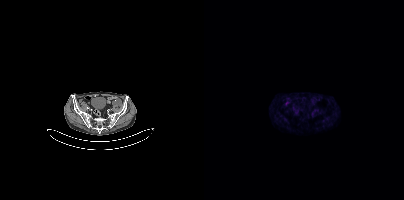
Findings: Negative for PSMA-avid disease on this slice.
- Two-panel axial: CT | PSMA PET, 18F-PSMA tracer
- slice 92 of 385
- PET matrix 200×200, 4.1 mm in-plane voxel size